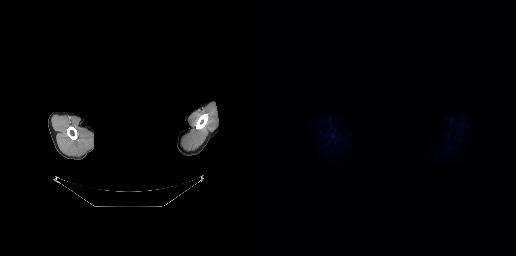
- Paired axial CT (left) and PSMA PET (right), 18F-PSMA tracer
- slice position z = -65 mm
- a rectangular block over the head has been blanked out for de-identification
Findings: No tumor lesions annotated on this slice.